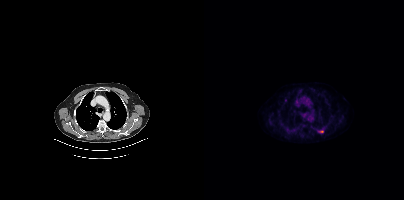
Two-panel axial: CT | PSMA PET, [18F]PSMA-1007 tracer. PET matrix 200×200, 4.1 mm in-plane voxel size.
Coordinates are pixels of the whole 404×200 image, on the PET (right) panel. PSMA-avid tumor lesion bounding boxes:
| # | x0 | y0 | x1 | y1 |
|---|---|---|---|---|
| 1 | 318 | 130 | 323 | 132 |